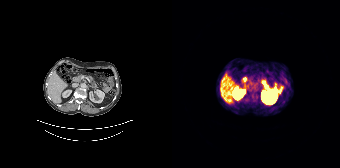
Left: CT. Right: PSMA PET, same axial level, 68Ga-PSMA tracer. Negative for PSMA-avid disease on this slice.